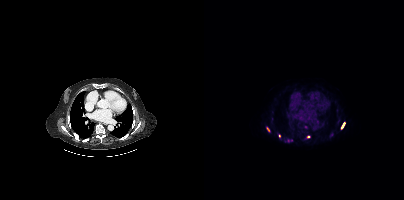
Left: CT. Right: PSMA PET, same axial level, [18F]PSMA-1007 tracer. Acquired on Siemens Biograph mCT Flow 20. PET matrix 200×200, 4.1 mm in-plane voxel size. Coordinates are pixels of the whole 404×200 image, on the PET (right) panel. (showing 4 of 5 foci) PSMA-avid tumor lesion bounding boxes (x0,y0,x1,y1): [306,135,310,138], [341,122,344,128], [266,127,270,131]. Small PSMA-avid focus (2 to 4 PET voxels across) near (center x, center y): (279, 135).